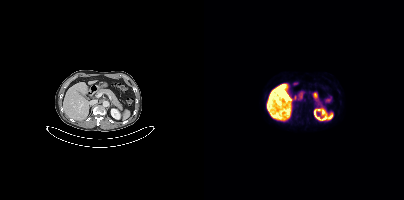
{"modality":"PSMA PET/CT","view":"axial","tracer":"[18F]PSMA-1007","image_size":[404,200],"boxes_on":"pet_panel","coord_format":"x0,y0,x1,y1","psma_avid_lesions":false}